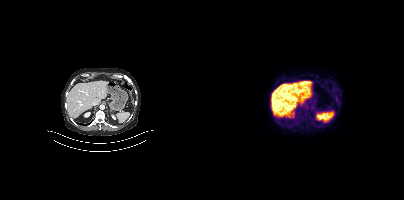
This slice has no annotated PSMA-avid lesion. Left: CT. Right: PSMA PET, same axial level, 18F tracer. PET matrix 200×200, 4.1 mm in-plane voxel size.